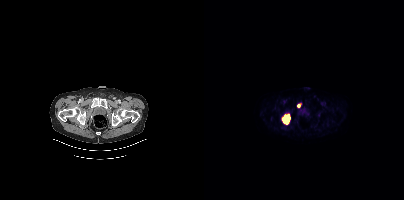
Coordinates are pixels of the whole 404×200 image, on the PET (right) panel. PSMA-avid tumor lesion bounding box (x0, y0)-(x1, y1): (283, 114)-(289, 122). Small PSMA-avid foci (2 to 4 PET voxels across) near (center x, center y): (299, 105); (287, 123).